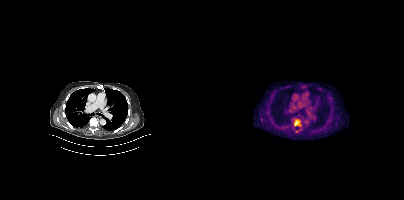
Findings: Coordinates are pixels of the whole 404×200 image, on the PET (right) panel. Small PSMA-avid focus (2 to 4 PET voxels across) near (center x, center y): (296, 123).
Technique: Two-panel axial: CT | PSMA PET, 18F-PSMA tracer.